modality: PSMA PET/CT | tracer: 18F-PSMA | view: axial | PET matrix: 256×256 | de-identification: facial region redacted
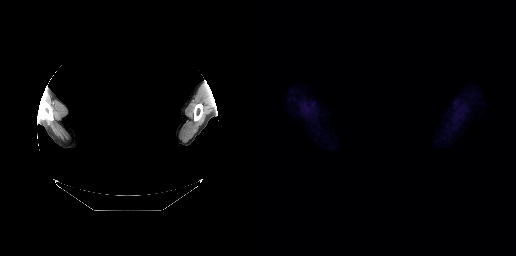
Negative for PSMA-avid disease on this slice.